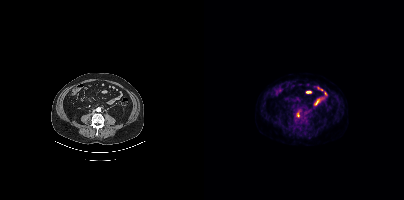
- Two-panel axial: CT | PSMA PET, [18F]PSMA-1007 tracer
- acquired on Siemens Biograph mCT Flow 20
Findings: Coordinates are pixels of the whole 404×200 image, on the PET (right) panel. (showing 1 of 2 foci) PSMA-avid tumor lesion bounding box (x0,y0,x1,y1): [297,112,299,116].